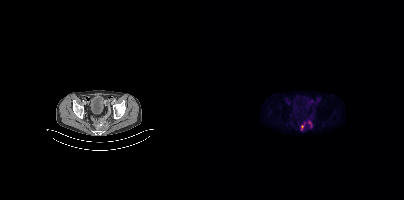
Coordinates are pixels of the whole 404×200 image, on the PET (right) panel. PSMA-avid tumor lesion bounding boxes:
| # | x0 | y0 | x1 | y1 |
|---|---|---|---|---|
| 1 | 301 | 122 | 305 | 130 |
| 2 | 308 | 121 | 311 | 127 |
Left: CT. Right: PSMA PET, same axial level, [18F]PSMA-1007 tracer. Acquired on Siemens Biograph mCT Flow 20. Slice 71 of 423.